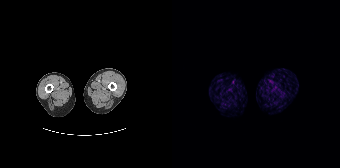
Left: CT. Right: PSMA PET, same axial level, 68Ga-PSMA tracer. Acquired on Siemens Biograph 64-4R TruePoint. No tumor lesions annotated on this slice.